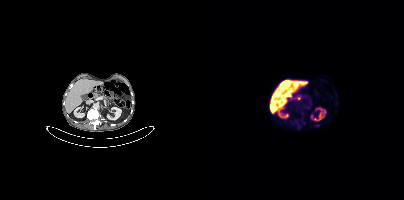
{"modality":"PSMA PET/CT","view":"axial","tracer":"18F","image_size":[404,200],"boxes_on":"pet_panel","coord_format":"x0,y0,x1,y1","psma_avid_lesions":false}